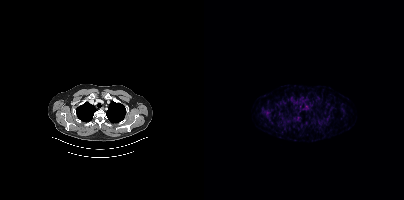
This slice has no annotated PSMA-avid lesion.